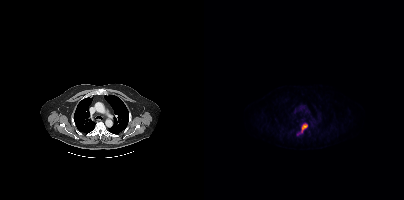
modality: PSMA PET/CT | tracer: 18F-PSMA | view: axial | PET matrix: 200×200
Coordinates are pixels of the whole 404×200 image, on the PET (right) panel. PSMA-avid tumor lesion bounding box (x0,y0,x1,y1): [297,124,307,135].